modality: PSMA PET/CT | tracer: 18F | view: axial
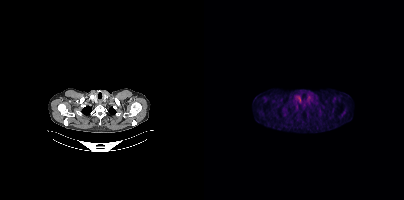
Negative for PSMA-avid disease on this slice.